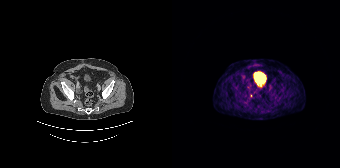
Coordinates are pixels of the whole 340×168 image, on the PET (right) panel. Small PSMA-avid focus (2 to 4 PET voxels across) near (center x, center y): (251, 95). Two-panel axial: CT | PSMA PET, 68Ga-PSMA tracer. Acquired on Siemens Biograph 64-4R TruePoint. PET matrix 168×168, 4.1 mm in-plane voxel size.